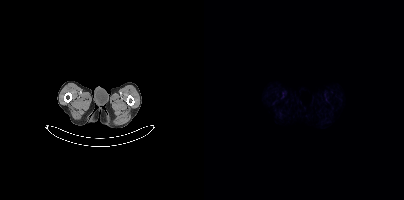
Findings: No tumor lesions annotated on this slice.
- Paired axial CT (left) and PSMA PET (right), 18F-PSMA tracer
- acquired on Siemens Biograph mCT Flow 20
- PET matrix 200×200, 4.1 mm in-plane voxel size